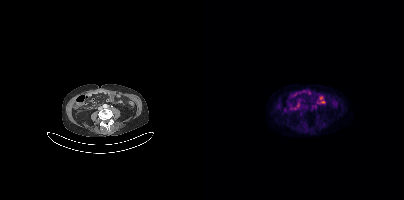
Technique: Two-panel axial: CT | PSMA PET, 18F tracer. acquired on Siemens Biograph mCT Flow 20. slice position z = -1372 mm.
Findings: Coordinates are pixels of the whole 404×200 image, on the PET (right) panel. PSMA-avid tumor lesion bounding box (x0, y0)-(x1, y1): (312, 105)-(316, 108).